Paired axial CT (left) and PSMA PET (right), [68Ga]Ga-PSMA-11 tracer.
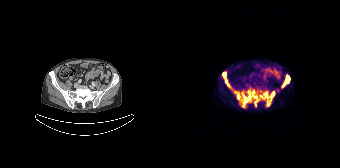
Coordinates are pixels of the whole 340×168 image, on the PET (right) panel. (showing 11 of 14 foci) PSMA-avid tumor lesion bounding boxes (x0,y0,x1,y1): [243,95,250,104] [222,72,229,86] [284,76,289,85] [270,91,274,97] [237,93,239,99] [265,92,267,97] [255,101,257,105]. Small PSMA-avid foci (2 to 4 PET voxels across) near (center x, center y): (253, 92) (255, 97) (268, 104) (248, 91).